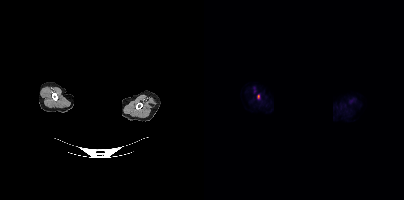
{"modality":"PSMA PET/CT","view":"axial","tracer":"18F","image_size":[404,200],"boxes_on":"pet_panel","coord_format":"x0,y0,x1,y1","lesion_bboxes":[],"small_foci_centers":[[258,96]],"deidentification":"facial region redacted"}